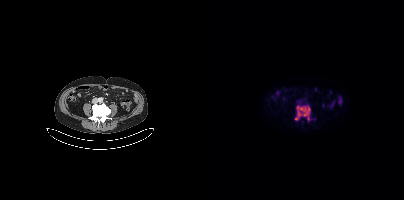
Left: CT. Right: PSMA PET, same axial level, 18F-PSMA tracer. PET matrix 200×200, 4.1 mm in-plane voxel size.
Coordinates are pixels of the whole 404×200 image, on the PET (right) panel. PSMA-avid tumor lesion bounding boxes:
| # | x0 | y0 | x1 | y1 |
|---|---|---|---|---|
| 1 | 295 | 105 | 310 | 120 |